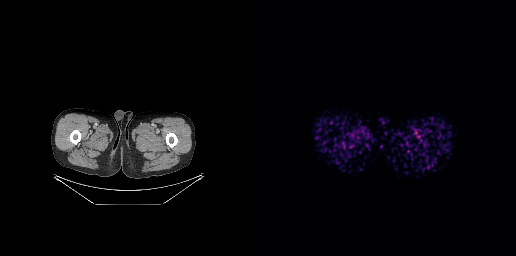
modality: PSMA PET/CT | tracer: 68Ga | view: axial | PET matrix: 256×256
No PSMA-avid tumor lesions on this slice.